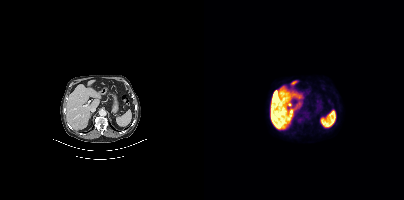
Technique: Paired axial CT (left) and PSMA PET (right), [18F]PSMA-1007 tracer. acquired on Siemens Biograph mCT Flow 20.
Findings: Negative for PSMA-avid disease on this slice.